Paired axial CT (left) and PSMA PET (right), 18F-PSMA tracer.
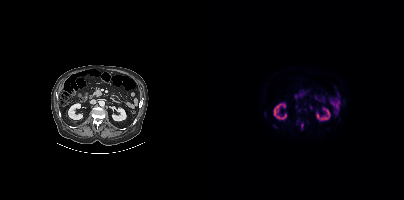
Coordinates are pixels of the whole 404×200 image, on the PET (right) panel. PSMA-avid tumor lesion bounding boxes (partial; 2 more foci not listed):
| # | x0 | y0 | x1 | y1 |
|---|---|---|---|---|
| 1 | 301 | 123 | 303 | 129 |